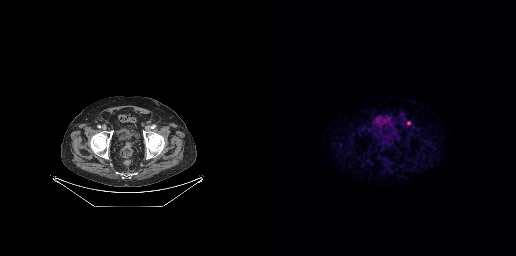
Coordinates are pixels of the whole 516×256 image, on the PET (right) panel. PSMA-avid tumor lesion bounding boxes:
| # | x0 | y0 | x1 | y1 |
|---|---|---|---|---|
| 1 | 407 | 121 | 410 | 125 |
Two-panel axial: CT | PSMA PET, 18F tracer. PET matrix 256×256, 2.7 mm in-plane voxel size.